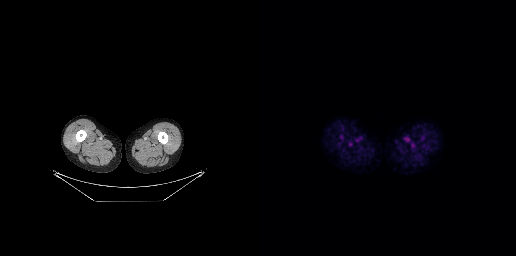
This slice has no annotated PSMA-avid lesion.